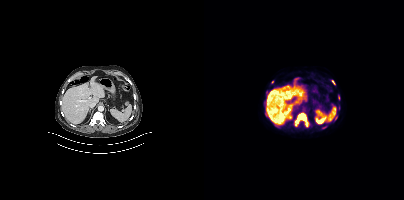
modality: PSMA PET/CT | tracer: 18F | view: axial | PET matrix: 200×200
Coordinates are pixels of the whole 404×200 image, on the PET (right) panel. (showing 7 of 9 foci) PSMA-avid tumor lesion bounding boxes (x0,y0,x1,y1): [295,113,308,126] [332,80,334,84]. Small PSMA-avid foci (2 to 4 PET voxels across) near (center x, center y): (267, 92) (323, 127) (338, 97) (335, 119) (272, 81).